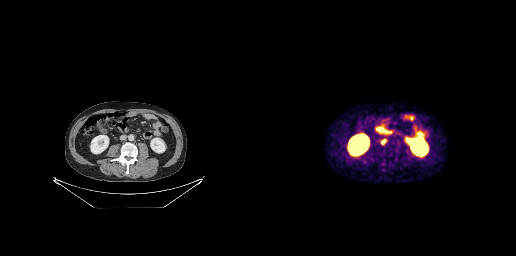
Coordinates are pixels of the whole 516×256 image, on the PET (right) panel. PSMA-avid tumor lesion bounding box (x0, y0)-(x1, y1): (381, 139)-(386, 144).
modality: PSMA PET/CT | tracer: 68Ga | view: axial